Paired axial CT (left) and PSMA PET (right), 18F-PSMA tracer. Slice 157 of 425.
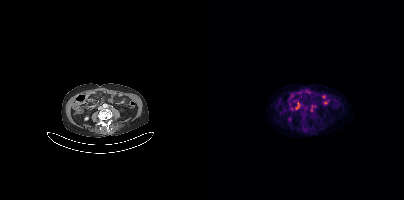
Coordinates are pixels of the whole 404×200 image, on the PET (right) panel. PSMA-avid tumor lesion bounding box (x1, y1, x2, y2): x1=310 y1=104 x2=316 y2=112.